Left: CT. Right: PSMA PET, same axial level, 18F-PSMA tracer. Slice position z = -619 mm. PET matrix 200×200, 4.1 mm in-plane voxel size.
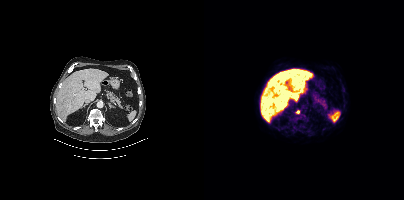
Coordinates are pixels of the whole 404×200 image, on the PET (right) panel. PSMA-avid tumor lesion bounding box (x1, y1, x2, y2): x1=295 y1=110 x2=299 y2=114.